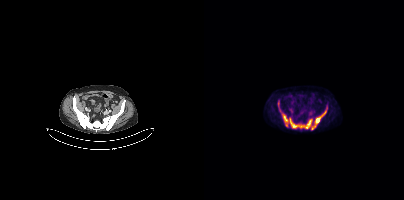
- Left: CT. Right: PSMA PET, same axial level, 18F-PSMA tracer
- acquired on Siemens Biograph mCT Flow 20
- slice 92 of 373
- PET matrix 200×200, 4.1 mm in-plane voxel size
Findings: Coordinates are pixels of the whole 404×200 image, on the PET (right) panel. (showing 3 of 4 foci) PSMA-avid tumor lesion bounding boxes (x0,y0,x1,y1): [282,113,311,128] [312,107,327,129]. Small PSMA-avid focus (2 to 4 PET voxels across) near (center x, center y): (278, 103).